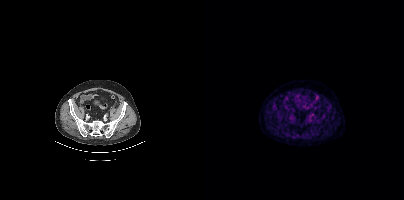
Technique: Left: CT. Right: PSMA PET, same axial level, [18F]PSMA-1007 tracer. slice 127 of 448. PET matrix 200×200, 4.1 mm in-plane voxel size.
Findings: No tumor lesions annotated on this slice.